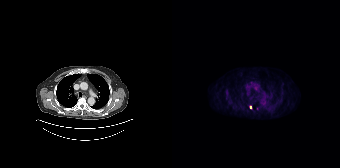
{"modality":"PSMA PET/CT","view":"axial","tracer":"18F-PSMA","image_size":[340,168],"boxes_on":"pet_panel","coord_format":"x0,y0,x1,y1","lesion_bboxes":[],"small_foci_centers":[[250,107]]}